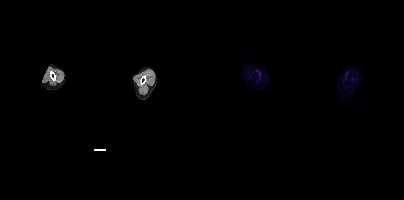
- the head region is masked for de-identification
- Paired axial CT (left) and PSMA PET (right), [18F]PSMA-1007 tracer
- slice 394 of 401
Findings: No tumor lesions annotated on this slice.